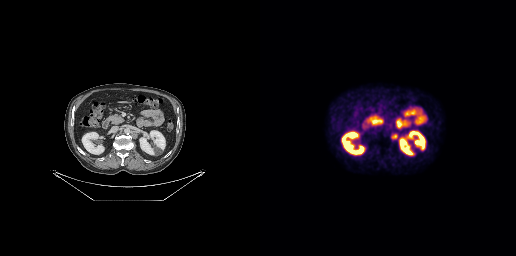
Paired axial CT (left) and PSMA PET (right), 18F tracer. Acquired on GE Discovery 690. Slice 139 of 263.
Coordinates are pixels of the whole 516×256 image, on the PET (right) panel. PSMA-avid tumor lesion bounding boxes:
| # | x0 | y0 | x1 | y1 |
|---|---|---|---|---|
| 1 | 391 | 133 | 398 | 140 |